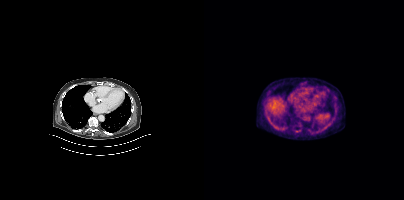
No tumor lesions annotated on this slice.